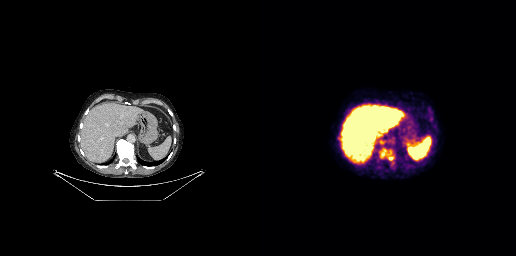
Technique: Two-panel axial: CT | PSMA PET, [18F]PSMA-1007 tracer. acquired on GE Discovery 690.
Findings: Coordinates are pixels of the whole 516×256 image, on the PET (right) panel. PSMA-avid tumor lesion bounding boxes (x0, y0)-(x1, y1): (381, 149)-(386, 157) | (388, 157)-(393, 160). Small PSMA-avid focus (2 to 4 PET voxels across) near (center x, center y): (390, 153).